Technique: Paired axial CT (left) and PSMA PET (right), [68Ga]Ga-PSMA-11 tracer. slice 175 of 195.
Note: Privacy masking over the head, with the pixels inside a rectangle set to black.
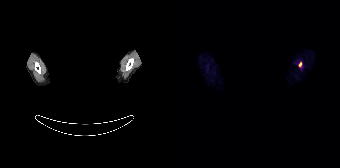
Findings: Coordinates are pixels of the whole 340×168 image, on the PET (right) panel. PSMA-avid tumor lesion bounding box (x1, y1, x2, y2): x1=299 y1=62 x2=301 y2=66.